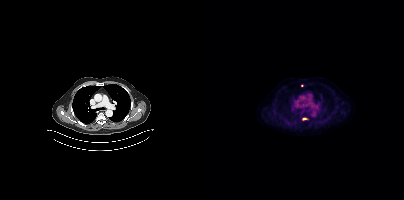
{"image_size":[404,200],"boxes_on":"pet_panel","coord_format":"x0,y0,x1,y1","lesion_bboxes":[],"small_foci_centers":[[304,118],[302,85]],"modality":"PSMA PET/CT","view":"axial","tracer":"18F"}